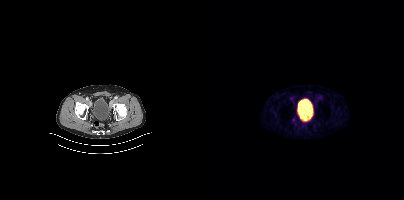
- Two-panel axial: CT | PSMA PET, 68Ga tracer
- acquired on Siemens Biograph mCT Flow 20
- slice position z = 214 mm
Findings: Coordinates are pixels of the whole 404×200 image, on the PET (right) panel. Small PSMA-avid focus (2 to 4 PET voxels across) near (center x, center y): (293, 120).